- Two-panel axial: CT | PSMA PET, 18F tracer
- slice 267 of 448
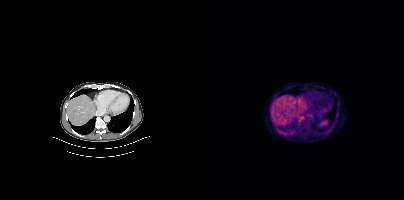
Findings: Coordinates are pixels of the whole 404×200 image, on the PET (right) panel. PSMA-avid tumor lesion bounding box (x0,y0,x1,y1): [297,114,305,122].